Technique: Left: CT. Right: PSMA PET, same axial level, [18F]PSMA-1007 tracer.
Note: Face de-identified by blanking a block of the head.
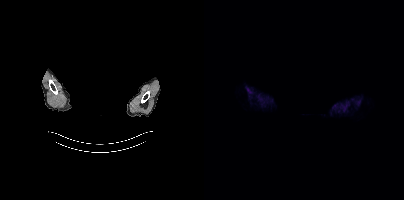
Findings: No tumor lesions annotated on this slice.